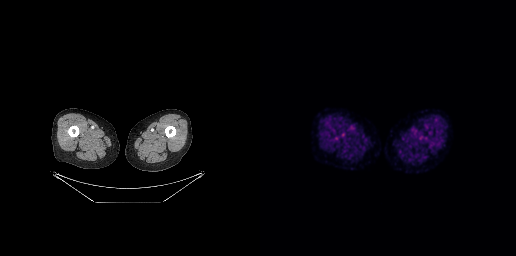
{"modality":"PSMA PET/CT","view":"axial","tracer":"[18F]PSMA-1007","image_size":[516,256],"boxes_on":"pet_panel","coord_format":"x0,y0,x1,y1","psma_avid_lesions":false}